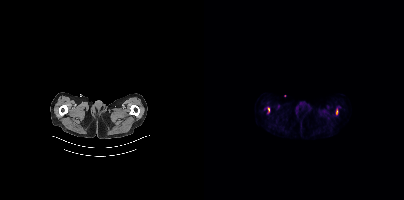
Two-panel axial: CT | PSMA PET, 18F-PSMA tracer. Acquired on Siemens Biograph mCT Flow 20. PET matrix 200×200, 4.1 mm in-plane voxel size.
Coordinates are pixels of the whole 404×200 image, on the PET (right) panel. PSMA-avid tumor lesion bounding boxes:
| # | x0 | y0 | x1 | y1 |
|---|---|---|---|---|
| 1 | 267 | 107 | 269 | 113 |
| 2 | 336 | 109 | 338 | 114 |